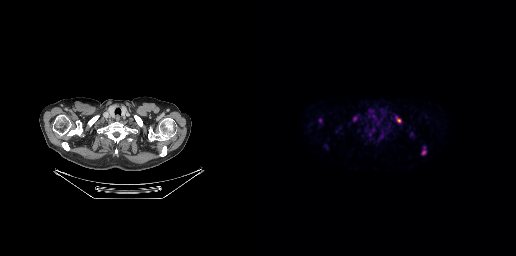
Coordinates are pixels of the whole 516×256 image, on the PET (right) panel. (showing 4 of 8 foci) PSMA-avid tumor lesion bounding boxes (x0, y0)-(x1, y1): (421, 146)-(426, 155); (395, 115)-(401, 123); (318, 118)-(322, 122). Small PSMA-avid focus (2 to 4 PET voxels across) near (center x, center y): (355, 118).